Technique: Left: CT. Right: PSMA PET, same axial level, [18F]PSMA-1007 tracer. slice 426 of 433.
Note: The head region is masked for de-identification.
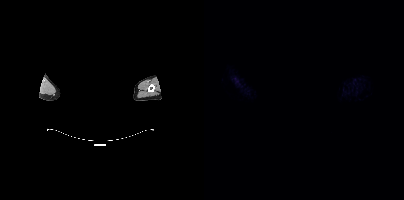
Findings: No tumor lesions annotated on this slice.